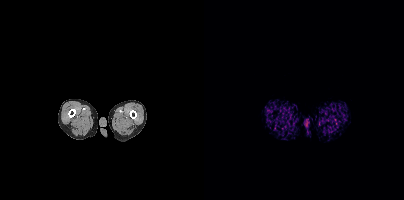
Paired axial CT (left) and PSMA PET (right), [18F]PSMA-1007 tracer. Slice 1 of 389. PET matrix 200×200, 4.1 mm in-plane voxel size. No tumor lesions annotated on this slice.